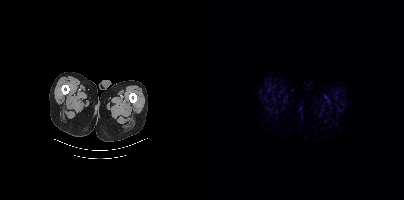
{"modality":"PSMA PET/CT","view":"axial","tracer":"18F-PSMA","image_size":[404,200],"boxes_on":"pet_panel","coord_format":"x0,y0,x1,y1","psma_avid_lesions":false}